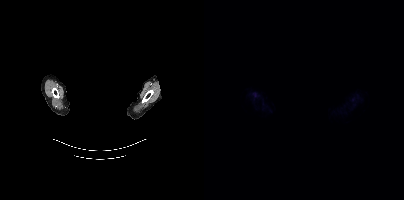
redaction: head region blacked out before release | modality: PSMA PET/CT | tracer: [18F]PSMA-1007 | view: axial
No PSMA-avid tumor lesions on this slice.